- Left: CT. Right: PSMA PET, same axial level, 18F tracer
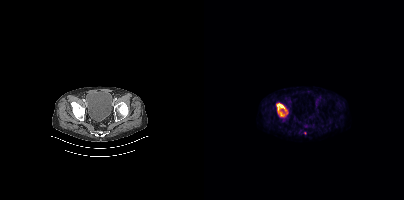
Findings: Coordinates are pixels of the whole 404×200 image, on the PET (right) panel. PSMA-avid tumor lesion bounding box (x0,y0,x1,y1): [276,103,288,117]. Small PSMA-avid focus (2 to 4 PET voxels across) near (center x, center y): (305, 133).